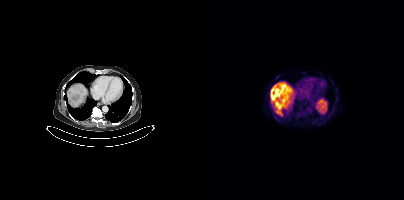
{"modality":"PSMA PET/CT","view":"axial","tracer":"18F-PSMA","image_size":[404,200],"boxes_on":"pet_panel","coord_format":"x0,y0,x1,y1","lesion_bboxes":[[271,89,277,96]]}